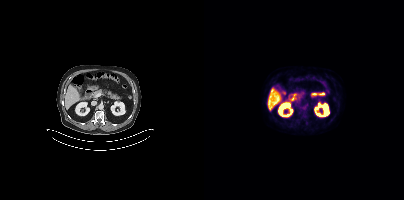
{"modality":"PSMA PET/CT","view":"axial","tracer":"18F-PSMA","image_size":[404,200],"boxes_on":"pet_panel","coord_format":"x0,y0,x1,y1","psma_avid_lesions":false}